- Left: CT. Right: PSMA PET, same axial level, 18F tracer
- acquired on Siemens Biograph mCT Flow 20
- slice 67 of 411
- PET matrix 200×200, 4.1 mm in-plane voxel size
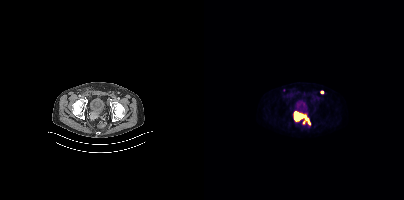
Findings: Coordinates are pixels of the whole 404×200 image, on the PET (right) panel. (showing 2 of 3 foci) PSMA-avid tumor lesion bounding box (x0, y0)-(x1, y1): (293, 111)-(310, 125). Small PSMA-avid focus (2 to 4 PET voxels across) near (center x, center y): (321, 92).